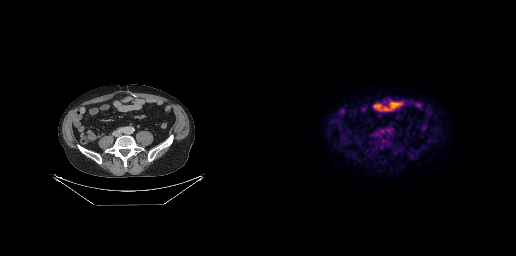
Coordinates are pixels of the whole 516×256 image, on the PET (right) panel. Small PSMA-avid focus (2 to 4 PET voxels across) near (center x, center y): (381, 146).